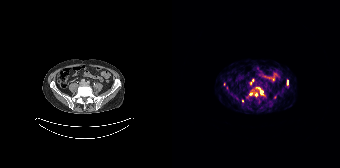
{"modality":"PSMA PET/CT","view":"axial","tracer":"68Ga-PSMA","image_size":[340,168],"boxes_on":"pet_panel","coord_format":"x0,y0,x1,y1","lesion_bboxes":[[256,87,265,96]],"small_foci_centers":[[250,94],[256,94],[242,100],[287,83],[274,97]]}